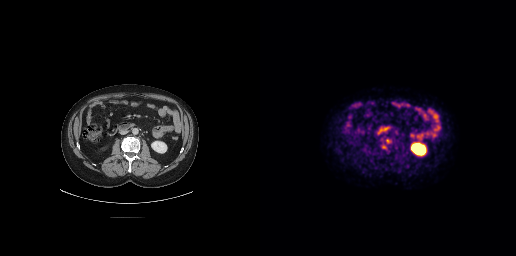
{"modality":"PSMA PET/CT","view":"axial","tracer":"[18F]PSMA-1007","image_size":[516,256],"boxes_on":"pet_panel","coord_format":"x0,y0,x1,y1","lesion_bboxes":[],"small_foci_centers":[[387,140],[383,147]]}